Paired axial CT (left) and PSMA PET (right), 18F-PSMA tracer. Acquired on Siemens Biograph mCT Flow 20. Slice position z = -803 mm.
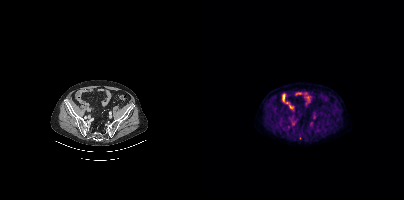
Coordinates are pixels of the whole 404×200 image, on the PET (right) panel. Small PSMA-avid focus (2 to 4 PET voxels across) near (center x, center y): (300, 138).